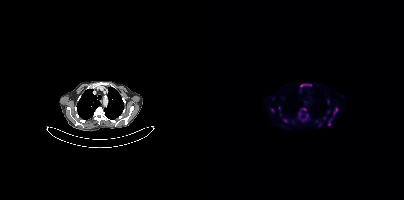
- Two-panel axial: CT | PSMA PET, 18F-PSMA tracer
- slice position z = -554 mm
- PET matrix 200×200, 4.1 mm in-plane voxel size
Findings: Coordinates are pixels of the whole 404×200 image, on the PET (right) panel. (showing 6 of 12 foci) PSMA-avid tumor lesion bounding boxes (x1, y1, x2, y2): x1=334 y1=108 x2=337 y2=114 | x1=300 y1=84 x2=305 y2=86 | x1=328 y1=121 x2=330 y2=125. Small PSMA-avid foci (2 to 4 PET voxels across) near (center x, center y): (285, 120) | (304, 109) | (272, 110).